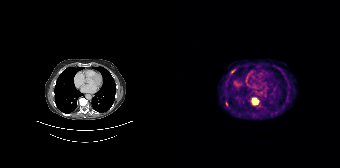
Coordinates are pixels of the whole 340×168 image, on the PET (right) panel. (showing 3 of 4 foci) PSMA-avid tumor lesion bounding boxes (x0, y0)-(x1, y1): (252, 98)-(258, 104); (231, 69)-(235, 73). Small PSMA-avid focus (2 to 4 PET voxels across) near (center x, center y): (226, 103).